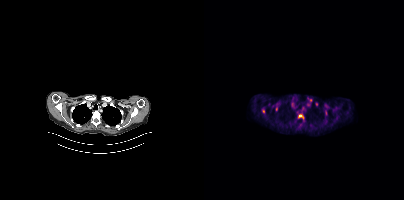
{"modality":"PSMA PET/CT","view":"axial","tracer":"[18F]PSMA-1007","image_size":[404,200],"boxes_on":"pet_panel","coord_format":"x0,y0,x1,y1","partial":true,"lesion_bboxes":[[298,114,303,119]],"small_foci_centers":[[263,111],[316,104],[276,109],[325,112]]}